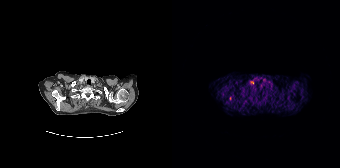
modality: PSMA PET/CT | tracer: 68Ga | view: axial | PET matrix: 168×168
Coordinates are pixels of the whole 340×168 image, on the PET (right) panel. (showing 1 of 2 foci) Small PSMA-avid focus (2 to 4 PET voxels across) near (center x, center y): (230, 98).